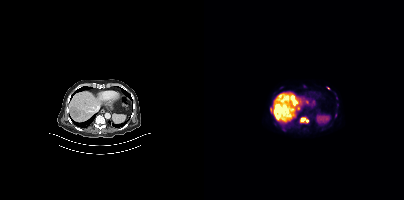
Coordinates are pixels of the whole 404×200 image, on the PET (right) panel. PSMA-avid tumor lesion bounding boxes (x0,y0,x1,y1): [300,117,308,122] [270,108,272,112]. Small PSMA-avid focus (2 to 4 PET voxels across) near (center x, center y): (328, 88).